Left: CT. Right: PSMA PET, same axial level, 18F-PSMA tracer. Acquired on GE Discovery 690.
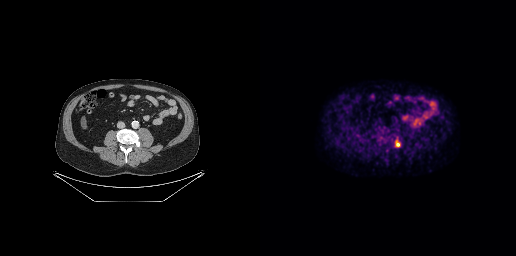
Coordinates are pixels of the whole 516×256 image, on the PET (right) panel. PSMA-avid tumor lesion bounding box (x1, y1, x2, y2): x1=395 y1=137 x2=400 y2=147.